- Two-panel axial: CT | PSMA PET, [68Ga]Ga-PSMA-11 tracer
- slice position z = -441 mm
- PET matrix 168×168, 4.1 mm in-plane voxel size
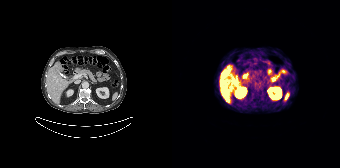
Findings: Coordinates are pixels of the whole 340×168 image, on the PET (right) panel. (showing 2 of 4 foci) PSMA-avid tumor lesion bounding box (x1, y1, x2, y2): x1=221 y1=70 x2=225 y2=75. Small PSMA-avid focus (2 to 4 PET voxels across) near (center x, center y): (229, 87).